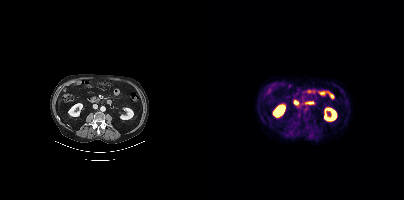
Paired axial CT (left) and PSMA PET (right), [18F]PSMA-1007 tracer. Acquired on Siemens Biograph mCT Flow 20. Slice 167 of 403. This slice has no annotated PSMA-avid lesion.